- Left: CT. Right: PSMA PET, same axial level, 18F tracer
- PET matrix 200×200, 4.1 mm in-plane voxel size
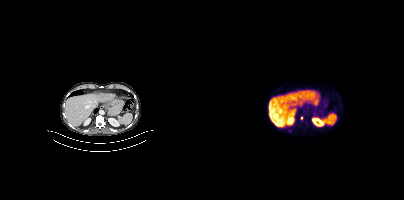
Findings: Coordinates are pixels of the whole 404×200 image, on the PET (right) panel. PSMA-avid tumor lesion bounding box (x0, y0)-(x1, y1): (301, 116)-(303, 120).